Paired axial CT (left) and PSMA PET (right), 68Ga-PSMA tracer. Acquired on Siemens Biograph 64-4R TruePoint.
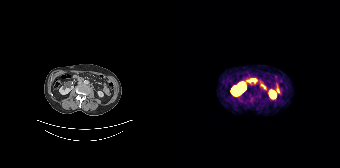
Negative for PSMA-avid disease on this slice.